Technique: Two-panel axial: CT | PSMA PET, 18F-PSMA tracer. acquired on Siemens Biograph mCT Flow 20. PET matrix 200×200, 4.1 mm in-plane voxel size.
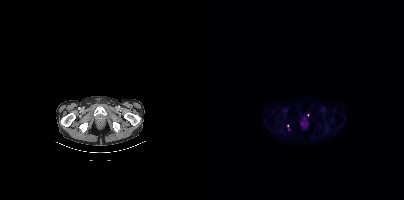
Findings: Only PSMA-avid lesion pieces thinner than 2 PET voxels on this slice (not listed).